modality: PSMA PET/CT | tracer: 68Ga | view: axial | PET matrix: 256×256
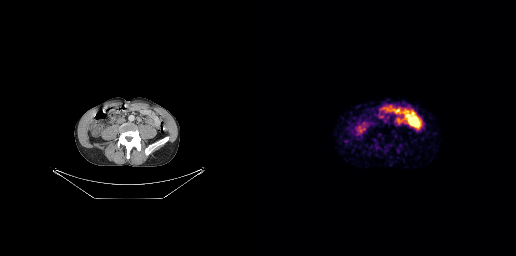
No tumor lesions annotated on this slice.